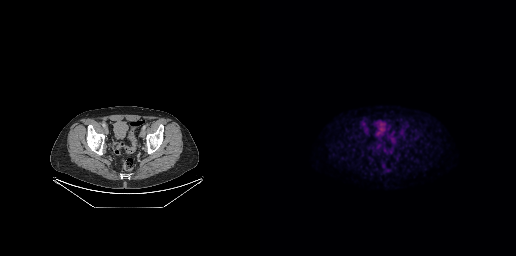
This slice has no annotated PSMA-avid lesion.